Technique: Paired axial CT (left) and PSMA PET (right), [18F]PSMA-1007 tracer. acquired on Siemens Biograph mCT Flow 20.
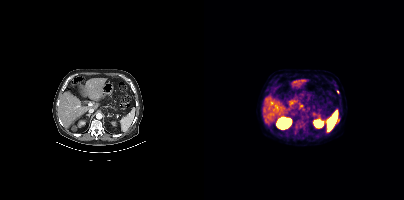
Findings: Coordinates are pixels of the whole 404×200 image, on the PET (right) panel. PSMA-avid tumor lesion bounding box (x0, y0)-(x1, y1): (337, 119)-(339, 123). Small PSMA-avid focus (2 to 4 PET voxels across) near (center x, center y): (337, 91).